Two-panel axial: CT | PSMA PET, [18F]PSMA-1007 tracer. Slice position z = -1146 mm.
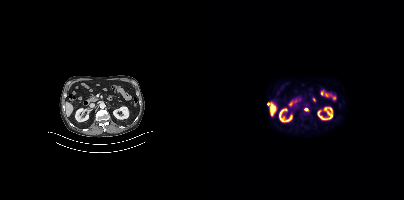
Only PSMA-avid lesion pieces thinner than 2 PET voxels on this slice (not listed).